Left: CT. Right: PSMA PET, same axial level, 18F-PSMA tracer.
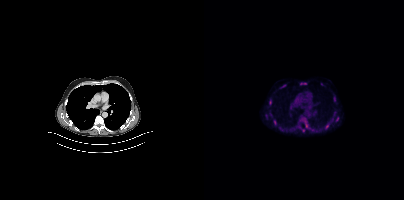
Coordinates are pixels of the whole 404×200 image, on the PET (right) panel. PSMA-avid tumor lesion bounding boxes:
| # | x0 | y0 | x1 | y1 |
|---|---|---|---|---|
| 1 | 300 | 82 | 306 | 84 |
| 2 | 269 | 100 | 271 | 104 |
| 3 | 336 | 117 | 338 | 121 |
| 4 | 274 | 120 | 276 | 124 |
Small PSMA-avid foci (2 to 4 PET voxels across) near (center x, center y): (334, 113); (332, 119).